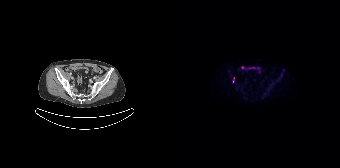
Technique: Left: CT. Right: PSMA PET, same axial level, 18F-PSMA tracer. PET matrix 168×168, 4.1 mm in-plane voxel size.
Findings: Only PSMA-avid lesion pieces thinner than 2 PET voxels on this slice (not listed).